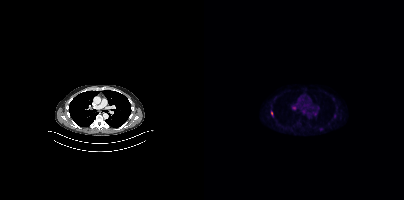
Coordinates are pixels of the whole 404×200 image, on the PET (right) panel. (showing 1 of 2 foci) PSMA-avid tumor lesion bounding box (x0, y0)-(x1, y1): (271, 111)-(272, 115).